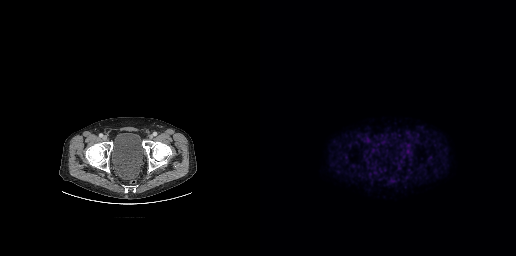
Coordinates are pixels of the whole 516×256 image, on the PET (right) panel. PSMA-avid tumor lesion bounding box (x0,y0,x1,y1): [406,148,410,152].